modality: PSMA PET/CT | tracer: 18F-PSMA | view: axial | PET matrix: 200×200
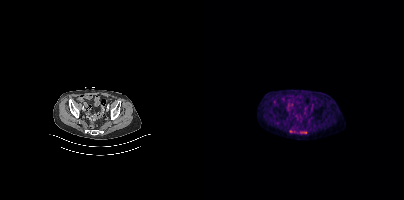
Negative for PSMA-avid disease on this slice.